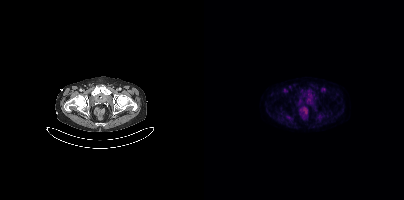
- Left: CT. Right: PSMA PET, same axial level, 18F tracer
- slice position z = -1682 mm
Findings: Negative for PSMA-avid disease on this slice.